modality: PSMA PET/CT | tracer: 18F | view: axial | PET matrix: 200×200
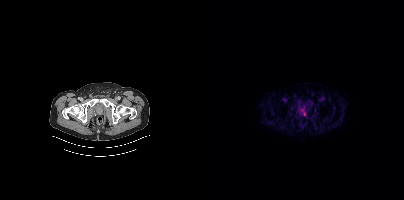
Coordinates are pixels of the whole 404×200 image, on the PET (right) panel. (showing 1 of 2 foci) Small PSMA-avid focus (2 to 4 PET voxels across) near (center x, center y): (304, 113).